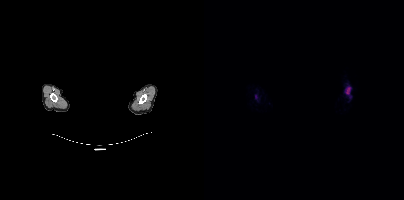
modality: PSMA PET/CT | tracer: 18F-PSMA | view: axial | redaction: head region blanked (face removed)
Coordinates are pixels of the whole 404×200 image, on the PET (right) panel. PSMA-avid tumor lesion bounding box (x1, y1, x2, y2): x1=345 y1=87 x2=350 y2=94. Small PSMA-avid focus (2 to 4 PET voxels across) near (center x, center y): (255, 96).